Two-panel axial: CT | PSMA PET, 18F tracer.
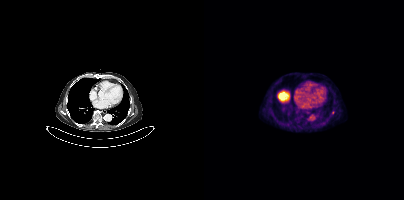
Coordinates are pixels of the whole 404×200 image, on the PET (right) panel. Small PSMA-avid focus (2 to 4 PET voxels across) near (center x, center y): (332, 112).